Technique: Two-panel axial: CT | PSMA PET, 18F-PSMA tracer. slice 284 of 299. PET matrix 256×256, 2.7 mm in-plane voxel size.
Note: The head region is masked for de-identification.
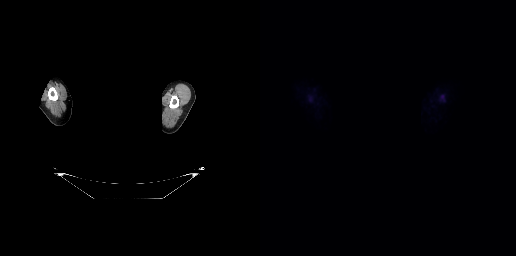
Findings: Negative for PSMA-avid disease on this slice.